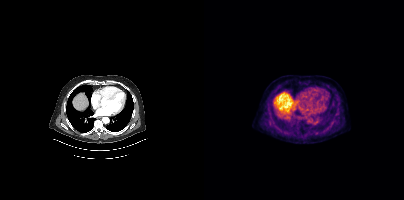
Left: CT. Right: PSMA PET, same axial level, 18F-PSMA tracer. Slice 263 of 409. PET matrix 200×200, 4.1 mm in-plane voxel size. Coordinates are pixels of the whole 404×200 image, on the PET (right) panel. Small PSMA-avid focus (2 to 4 PET voxels across) near (center x, center y): (316, 132).